Two-panel axial: CT | PSMA PET, [18F]PSMA-1007 tracer. PET matrix 200×200, 4.1 mm in-plane voxel size.
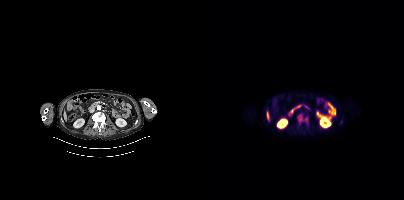
Coordinates are pixels of the whole 404×200 image, on the PET (right) panel. PSMA-avid tumor lesion bounding boxes:
| # | x0 | y0 | x1 | y1 |
|---|---|---|---|---|
| 1 | 297 | 114 | 307 | 122 |